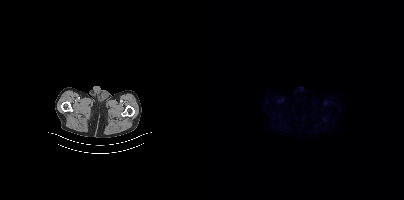
This slice has no annotated PSMA-avid lesion.